Left: CT. Right: PSMA PET, same axial level, 18F tracer. Acquired on Siemens Biograph mCT Flow 20. PET matrix 200×200, 4.1 mm in-plane voxel size.
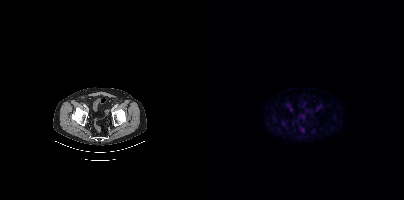
No tumor lesions annotated on this slice.